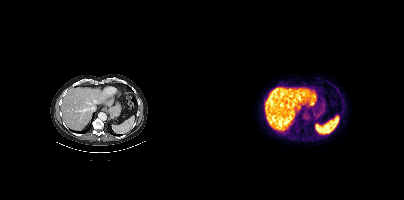
Negative for PSMA-avid disease on this slice.